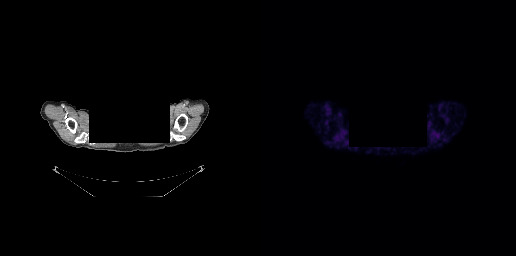
Technique: Two-panel axial: CT | PSMA PET, 68Ga-PSMA tracer.
Note: A rectangle over the head was blacked out to remove identifiable facial features.
Findings: Negative for PSMA-avid disease on this slice.